modality: PSMA PET/CT | tracer: [18F]PSMA-1007 | view: axial
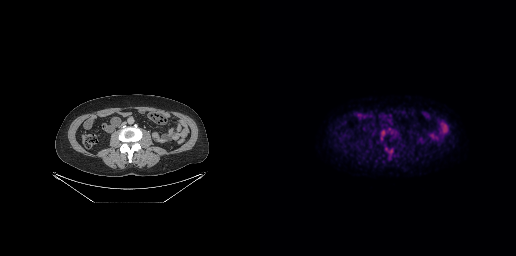
Coordinates are pixels of the whole 516×256 image, on the PET (right) panel. Small PSMA-avid focus (2 to 4 PET voxels across) near (center x, center y): (383, 132).